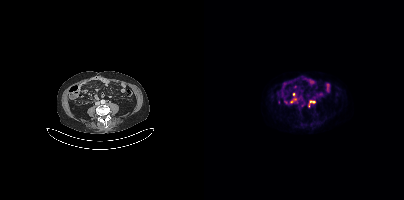
Coordinates are pixels of the whole 404×200 image, on the PET (right) panel. (showing 2 of 4 foci) PSMA-avid tumor lesion bounding box (x1, y1, x2, y2): x1=310 y1=101 x2=314 y2=102. Small PSMA-avid focus (2 to 4 PET voxels across) near (center x, center y): (292, 100). Left: CT. Right: PSMA PET, same axial level, 18F tracer. Acquired on Siemens Biograph mCT Flow 20. PET matrix 200×200, 4.1 mm in-plane voxel size.